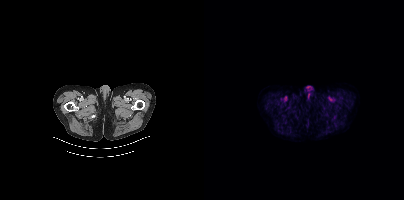
Paired axial CT (left) and PSMA PET (right), [18F]PSMA-1007 tracer. No PSMA-avid tumor lesions on this slice.